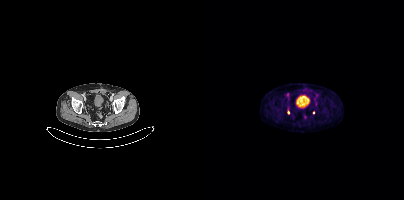
{"image_size":[404,200],"boxes_on":"pet_panel","coord_format":"x0,y0,x1,y1","lesion_bboxes":[],"small_foci_centers":[[288,112],[313,112]],"modality":"PSMA PET/CT","view":"axial","tracer":"18F"}